Left: CT. Right: PSMA PET, same axial level, [18F]PSMA-1007 tracer. Acquired on GE Discovery 690. Slice 253 of 299. PET matrix 256×256, 2.7 mm in-plane voxel size.
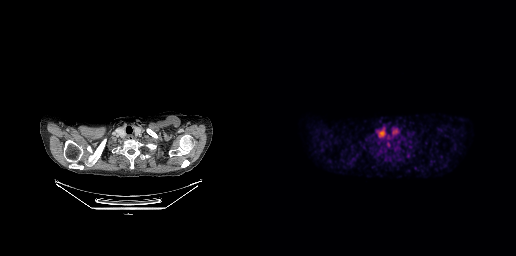
Coordinates are pixels of the whole 516×256 image, on the PET (right) panel. Small PSMA-avid foci (2 to 4 PET voxels across) near (center x, center y): (388, 144) | (408, 155).